Technique: Paired axial CT (left) and PSMA PET (right), [18F]PSMA-1007 tracer. acquired on GE Discovery 690. slice 185 of 263. PET matrix 256×256, 2.7 mm in-plane voxel size.
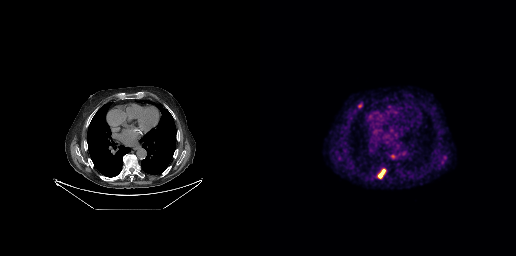
Findings: Coordinates are pixels of the whole 516×256 image, on the PET (right) panel. (showing 1 of 2 foci) PSMA-avid tumor lesion bounding box (x0, y0)-(x1, y1): (378, 169)-(385, 178).